- Paired axial CT (left) and PSMA PET (right), 18F-PSMA tracer
- PET matrix 200×200, 4.1 mm in-plane voxel size
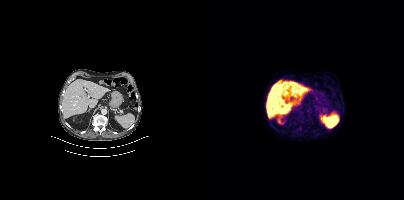
Findings: No tumor lesions annotated on this slice.